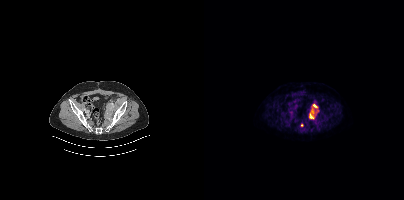
modality: PSMA PET/CT | tracer: 18F | view: axial
Coordinates are pixels of the whole 404×200 image, on the PET (right) panel. PSMA-avid tumor lesion bounding box (x1, y1, x2, y2): x1=309 y1=104 x2=318 y2=119.